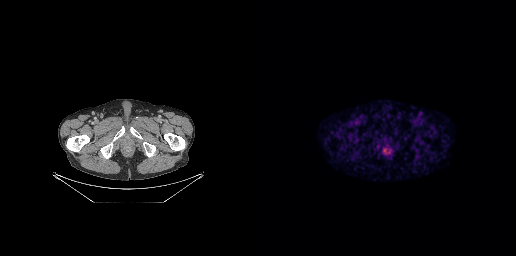
This slice has no annotated PSMA-avid lesion.